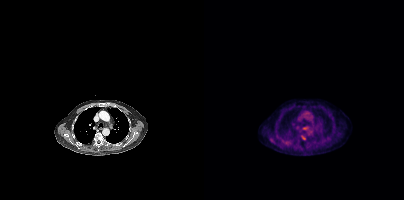
Coordinates are pixels of the whole 404×200 image, on the PET (right) panel. (showing 1 of 2 foci) Small PSMA-avid focus (2 to 4 PET voxels across) near (center x, center y): (303, 138). Left: CT. Right: PSMA PET, same axial level, 18F-PSMA tracer. PET matrix 200×200, 4.1 mm in-plane voxel size.